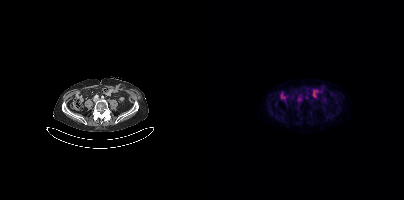
No PSMA-avid tumor lesions on this slice. Left: CT. Right: PSMA PET, same axial level, 18F-PSMA tracer. Acquired on Siemens Biograph mCT Flow 20.